modality: PSMA PET/CT | tracer: [18F]PSMA-1007 | view: axial | PET matrix: 256×256
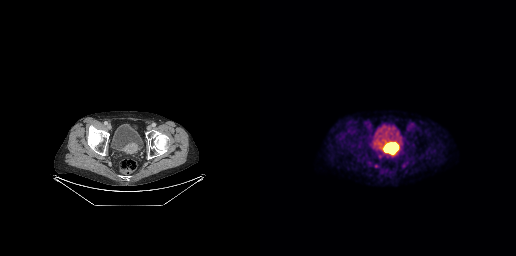
Coordinates are pixels of the whole 516×256 image, on the PET (right) panel. PSMA-avid tumor lesion bounding boxes (x0,y0,x1,y1): [386,144,397,152], [374,164,378,167].